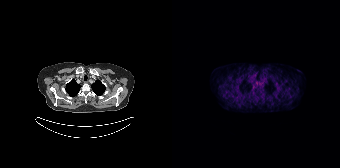
{"image_size":[340,168],"boxes_on":"pet_panel","coord_format":"x0,y0,x1,y1","psma_avid_lesions":false,"modality":"PSMA PET/CT","view":"axial","tracer":"68Ga"}